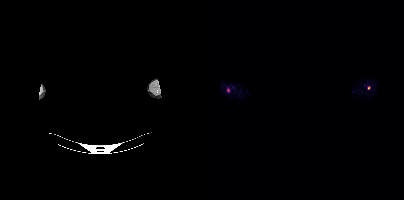
Technique: Two-panel axial: CT | PSMA PET, 18F-PSMA tracer. slice 426 of 429.
Note: The head region is masked for de-identification.
Findings: Coordinates are pixels of the whole 404×200 image, on the PET (right) panel. Small PSMA-avid foci (2 to 4 PET voxels across) near (center x, center y): (228, 89) / (368, 88).